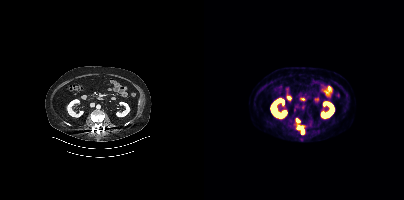
{"modality":"PSMA PET/CT","view":"axial","tracer":"18F-PSMA","image_size":[404,200],"boxes_on":"pet_panel","coord_format":"x0,y0,x1,y1","lesion_bboxes":[[297,125,303,129]],"small_foci_centers":[[302,131],[297,120]]}